- Paired axial CT (left) and PSMA PET (right), 68Ga tracer
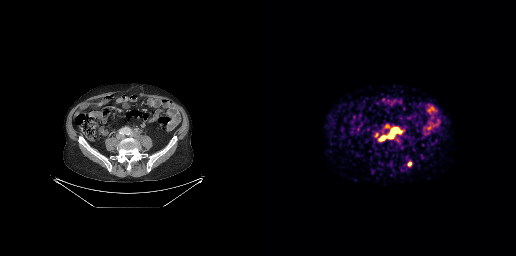
Findings: Coordinates are pixels of the whole 516×256 image, on the PET (right) panel. PSMA-avid tumor lesion bounding boxes (x0,y0,x1,y1): [388,128,402,138], [379,136,385,140], [407,161,411,166], [385,125,389,127]. Small PSMA-avid focus (2 to 4 PET voxels across) near (center x, center y): (377, 134).